Technique: Left: CT. Right: PSMA PET, same axial level, 18F-PSMA tracer. PET matrix 200×200, 4.1 mm in-plane voxel size.
Note: De-identified by setting a box covering the face to black before release.
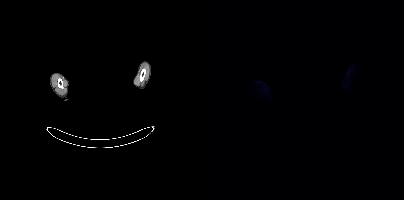
Findings: No PSMA-avid tumor lesions on this slice.